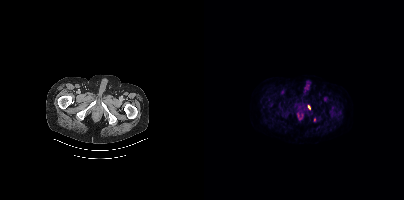
{"modality":"PSMA PET/CT","view":"axial","tracer":"18F-PSMA","image_size":[404,200],"boxes_on":"pet_panel","coord_format":"x0,y0,x1,y1","lesion_bboxes":[[307,105,310,110]],"small_foci_centers":[[314,119]]}